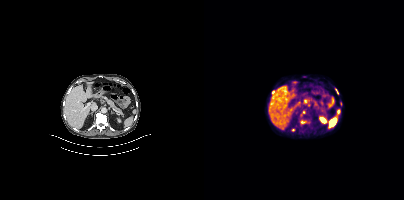
{"modality":"PSMA PET/CT","view":"axial","tracer":"18F","image_size":[404,200],"boxes_on":"pet_panel","coord_format":"x0,y0,x1,y1","partial":true,"lesion_bboxes":[[300,119,309,124],[300,111,305,116],[335,89,338,94]],"small_foci_centers":[[273,92],[293,130]]}